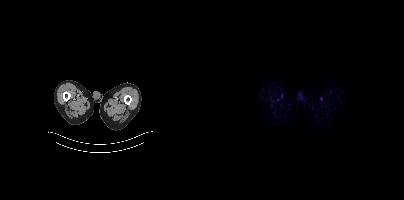
Findings: Negative for PSMA-avid disease on this slice.
- Paired axial CT (left) and PSMA PET (right), [18F]PSMA-1007 tracer
- PET matrix 200×200, 4.1 mm in-plane voxel size